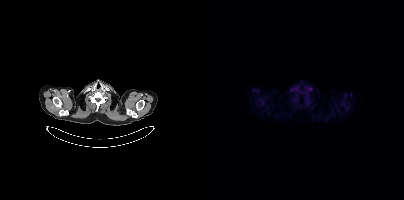
- Paired axial CT (left) and PSMA PET (right), 18F tracer
- PET matrix 200×200, 4.1 mm in-plane voxel size
Findings: Negative for PSMA-avid disease on this slice.